Left: CT. Right: PSMA PET, same axial level, 18F-PSMA tracer. Acquired on Siemens Biograph mCT Flow 20. PET matrix 200×200, 4.1 mm in-plane voxel size.
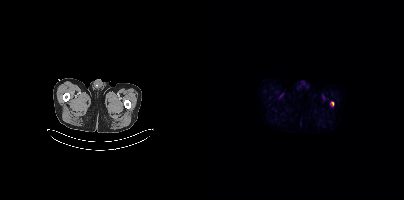
Coordinates are pixels of the whole 404×200 image, on the PET (right) panel. Small PSMA-avid focus (2 to 4 PET voxels across) near (center x, center y): (332, 103).